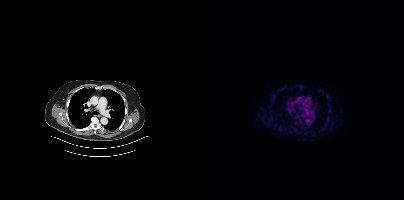
No PSMA-avid tumor lesions on this slice.